Technique: Two-panel axial: CT | PSMA PET, 18F-PSMA tracer. slice 170 of 444. PET matrix 200×200, 4.1 mm in-plane voxel size.
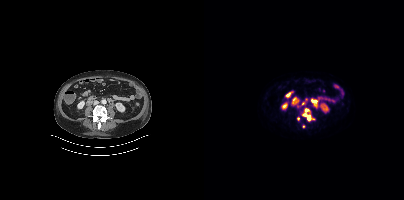
Findings: Coordinates are pixels of the whole 404×200 image, on the PET (right) panel. (showing 4 of 5 foci) PSMA-avid tumor lesion bounding box (x0, y0)-(x1, y1): (303, 113)-(310, 120). Small PSMA-avid foci (2 to 4 PET voxels across) near (center x, center y): (306, 110); (303, 126); (298, 118).